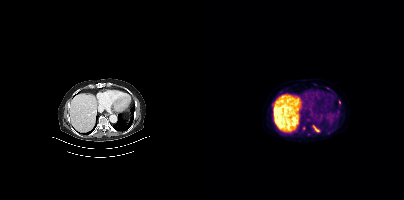
Coordinates are pixels of the whole 404×200 image, on the PET (right) panel. (showing 4 of 6 foci) PSMA-avid tumor lesion bounding box (x1, y1, x2, y2): x1=313 y1=126 x2=319 y2=132. Small PSMA-avid foci (2 to 4 PET voxels across) near (center x, center y): (303, 128) / (339, 102) / (277, 96).
modality: PSMA PET/CT | tracer: 18F | view: axial | PET matrix: 200×200